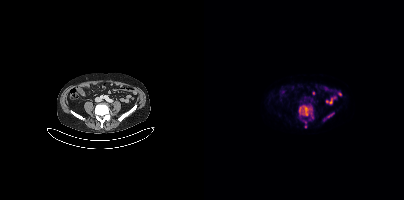
Two-panel axial: CT | PSMA PET, [18F]PSMA-1007 tracer.
Coordinates are pixels of the whole 404×200 image, on the PET (right) panel. PSMA-avid tumor lesion bounding boxes (partial; 1 more focus not listed):
| # | x0 | y0 | x1 | y1 |
|---|---|---|---|---|
| 1 | 299 | 105 | 313 | 117 |
| 2 | 327 | 113 | 334 | 117 |
Small PSMA-avid foci (2 to 4 PET voxels across) near (center x, center y): (324, 119); (305, 126).